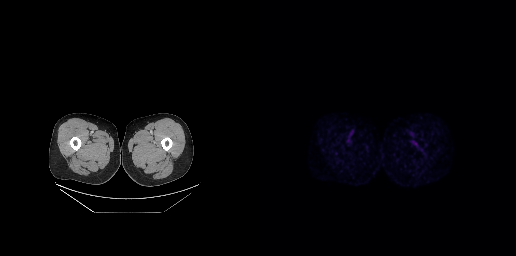
No tumor lesions annotated on this slice. Two-panel axial: CT | PSMA PET, 18F tracer.